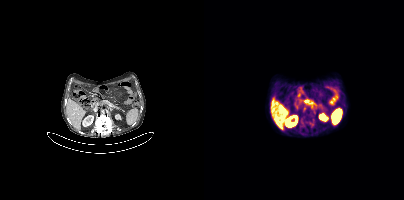
{"modality":"PSMA PET/CT","view":"axial","tracer":"18F","image_size":[404,200],"boxes_on":"pet_panel","coord_format":"x0,y0,x1,y1","partial":true,"lesion_bboxes":[[301,116,314,127],[301,106,307,112],[297,93,300,97]]}